Two-panel axial: CT | PSMA PET, 68Ga tracer. Acquired on Siemens Biograph 64-4R TruePoint. Slice position z = -805 mm.
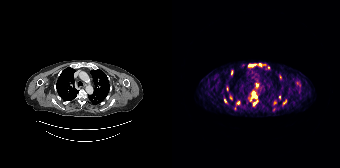
Coordinates are pixels of the whole 340×168 image, on the PET (right) panel. (showing 12 of 16 foci) PSMA-avid tumor lesion bounding boxes (x1, y1, x2, y2): x1=252 y1=92 x2=257 y2=98 | x1=248 y1=64 x2=255 y2=66 | x1=229 y1=95 x2=232 y2=100 | x1=253 y1=101 x2=257 y2=105. Small PSMA-avid foci (2 to 4 PET voxels across) near (center x, center y): (238, 102) | (260, 64) | (268, 67) | (257, 85) | (265, 64) | (231, 72) | (225, 100) | (279, 96).